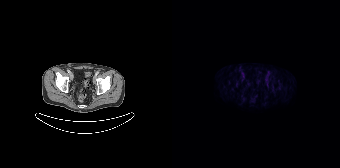
Left: CT. Right: PSMA PET, same axial level, [18F]PSMA-1007 tracer. Slice 61 of 195. No tumor lesions annotated on this slice.